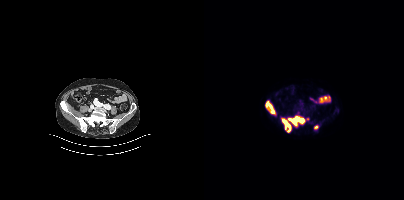
Coordinates are pixels of the whole 404×200 image, on the PET (right) panel. (showing 2 of 4 foci) PSMA-avid tumor lesion bounding boxes (x1, y1, x2, y2): x1=282 y1=116 x2=304 y2=132; x1=265 y1=101 x2=275 y2=114.